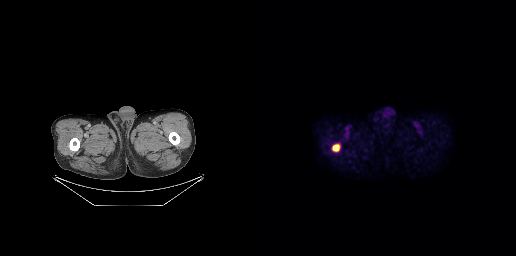
{"modality":"PSMA PET/CT","view":"axial","tracer":"[18F]PSMA-1007","image_size":[516,256],"boxes_on":"pet_panel","coord_format":"x0,y0,x1,y1","lesion_bboxes":[[331,143,340,152]]}